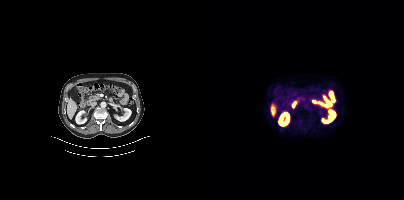
Negative for PSMA-avid disease on this slice. Paired axial CT (left) and PSMA PET (right), [68Ga]Ga-PSMA-11 tracer. Acquired on Siemens Biograph mCT Flow 20. Slice position z = -1357 mm.